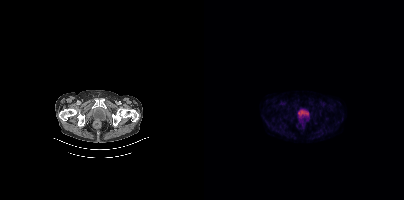
{"modality":"PSMA PET/CT","view":"axial","tracer":"18F","image_size":[404,200],"boxes_on":"pet_panel","coord_format":"x0,y0,x1,y1","psma_avid_lesions":false}